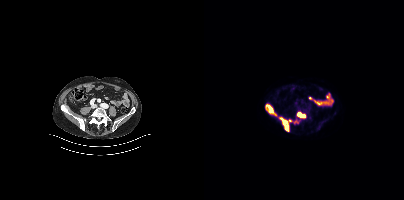
{"modality":"PSMA PET/CT","view":"axial","tracer":"[18F]PSMA-1007","image_size":[404,200],"boxes_on":"pet_panel","coord_format":"x0,y0,x1,y1","lesion_bboxes":[[279,117,291,131],[265,104,276,115],[297,112,305,117]],"small_foci_centers":[[296,121]]}